Technique: Paired axial CT (left) and PSMA PET (right), 18F tracer. slice 152 of 409.
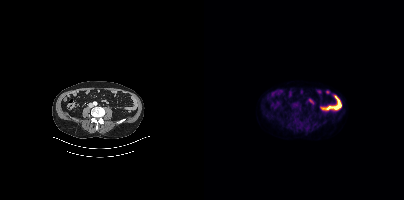
Findings: No PSMA-avid tumor lesions on this slice.